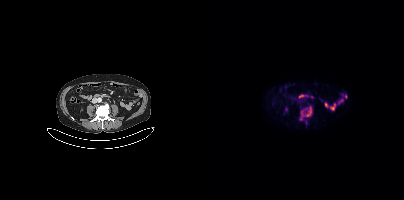
Left: CT. Right: PSMA PET, same axial level, 18F tracer.
Coordinates are pixels of the whole 404×200 image, on the PET (right) panel. PSMA-avid tumor lesion bounding boxes:
| # | x0 | y0 | x1 | y1 |
|---|---|---|---|---|
| 1 | 300 | 106 | 311 | 119 |